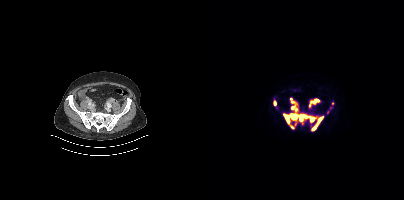
- Paired axial CT (left) and PSMA PET (right), 18F tracer
- acquired on Siemens Biograph mCT Flow 20
- PET matrix 200×200, 4.1 mm in-plane voxel size
Findings: Coordinates are pixels of the whole 404×200 image, on the PET (right) panel. PSMA-avid tumor lesion bounding boxes (x0,y0,x1,y1): [283,98,323,130], [309,98,319,107], [273,100,276,105]. Small PSMA-avid foci (2 to 4 PET voxels across) near (center x, center y): (332, 103), (295, 124).